modality: PSMA PET/CT | tracer: 18F-PSMA | view: axial | PET matrix: 256×256
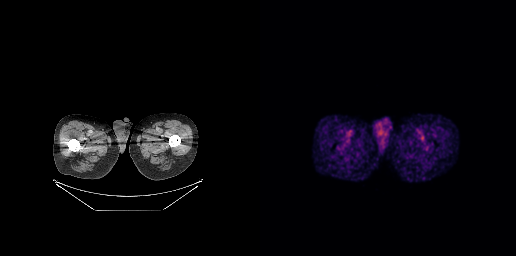
Negative for PSMA-avid disease on this slice.